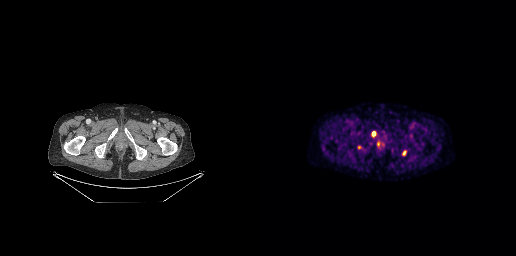
Coordinates are pixels of the whole 516×256 image, on the PET (right) panel. PSMA-avid tumor lesion bounding box (x0, y0)-(x1, y1): (402, 150)-(406, 155). Small PSMA-avid focus (2 to 4 PET voxels across) near (center x, center y): (373, 133).
modality: PSMA PET/CT | tracer: 18F | view: axial | PET matrix: 256×256